Technique: Two-panel axial: CT | PSMA PET, 18F tracer. slice position z = 22 mm. PET matrix 200×200, 4.1 mm in-plane voxel size.
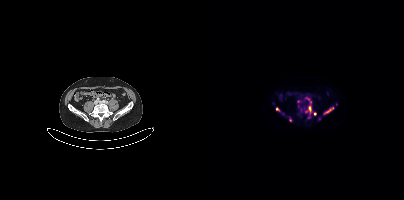
Findings: Coordinates are pixels of the whole 404×200 image, on the PET (right) panel. (showing 8 of 9 foci) PSMA-avid tumor lesion bounding boxes (x1, y1, x2, y2): x1=305 y1=97 x2=311 y2=115 / x1=324 y1=107 x2=333 y2=113. Small PSMA-avid foci (2 to 4 PET voxels across) near (center x, center y): (277, 109) / (319, 118) / (290, 120) / (298, 101) / (283, 113) / (315, 113).